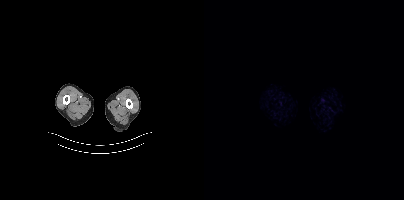
Technique: Paired axial CT (left) and PSMA PET (right), 18F tracer. acquired on Siemens Biograph mCT Flow 20. slice position z = -1070 mm.
Findings: This slice has no annotated PSMA-avid lesion.